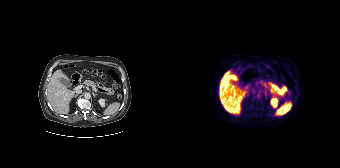
Findings: No tumor lesions annotated on this slice.
- Two-panel axial: CT | PSMA PET, [18F]PSMA-1007 tracer
- acquired on Siemens Biograph 64-4R TruePoint